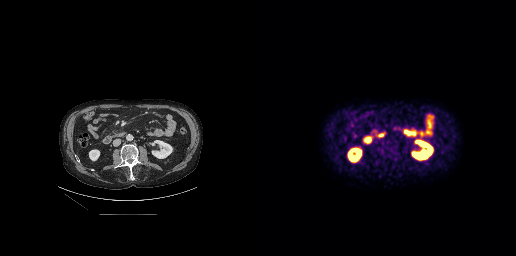
This slice has no annotated PSMA-avid lesion. Two-panel axial: CT | PSMA PET, 18F tracer. Acquired on GE Discovery 690.